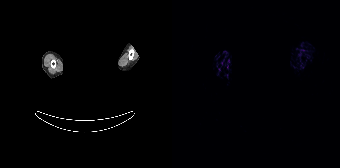
{"modality":"PSMA PET/CT","view":"axial","tracer":"68Ga","image_size":[340,168],"boxes_on":"pet_panel","coord_format":"x0,y0,x1,y1","deidentification":"head region blanked (face removed)","psma_avid_lesions":false}